modality: PSMA PET/CT | tracer: [18F]PSMA-1007 | view: axial
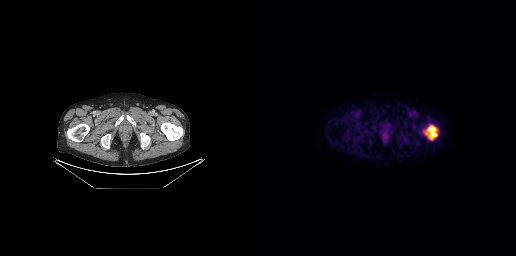
Coordinates are pixels of the whole 516×256 image, on the PET (right) panel. PSMA-avid tumor lesion bounding box (x0,y0,x1,y1): [424,125,437,139].